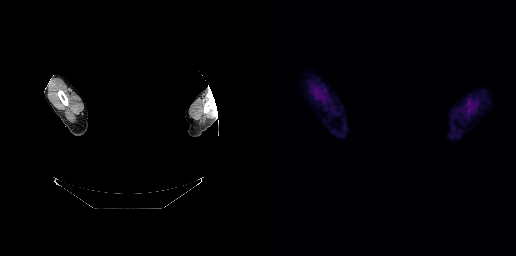
{"modality":"PSMA PET/CT","view":"axial","tracer":"18F","image_size":[516,256],"boxes_on":"pet_panel","coord_format":"x0,y0,x1,y1","de-identification":"privacy mask over head","psma_avid_lesions":false}